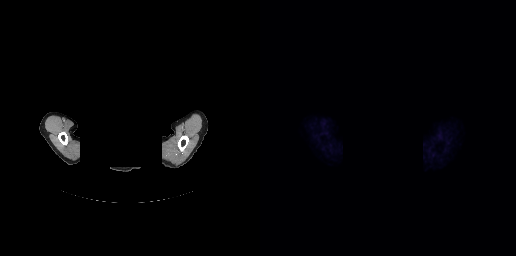
{"modality":"PSMA PET/CT","view":"axial","tracer":"18F","image_size":[516,256],"boxes_on":"pet_panel","coord_format":"x0,y0,x1,y1","deidentification":"head region blanked (face removed)","psma_avid_lesions":false}